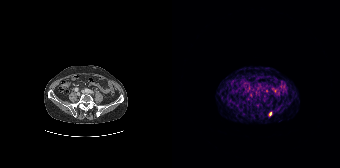
Coordinates are pixels of the whole 340×168 image, on the PET (right) panel. PSMA-avid tumor lesion bounding box (x0,y0,x1,y1): [269,112,271,116].